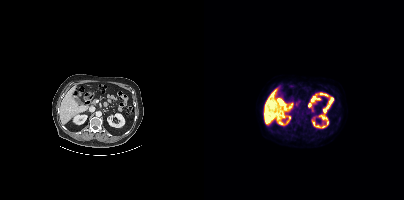
{"modality":"PSMA PET/CT","view":"axial","tracer":"18F-PSMA","image_size":[404,200],"boxes_on":"pet_panel","coord_format":"x0,y0,x1,y1","psma_avid_lesions":false}